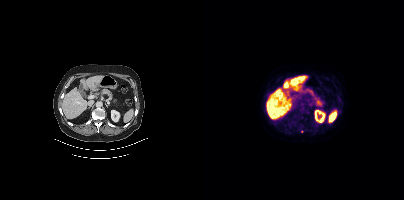
Coordinates are pixels of the whole 404×200 image, on the PET (right) panel. PSMA-avid tumor lesion bounding boxes (x1, y1, x2, y2): x1=299 y1=110 x2=304 y2=114; x1=337 y1=97 x2=340 y2=101. Small PSMA-avid foci (2 to 4 PET voxels across) near (center x, center y): (290, 123); (301, 131); (305, 119).
modality: PSMA PET/CT | tracer: [18F]PSMA-1007 | view: axial